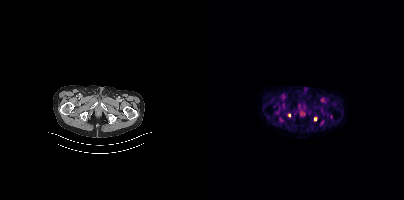
Coordinates are pixels of the whole 404×200 image, on the PET (right) panel. Small PSMA-avid foci (2 to 4 PET voxels across) near (center x, center y): (315, 119) / (289, 115). Two-panel axial: CT | PSMA PET, 18F tracer. Slice position z = -895 mm. PET matrix 200×200, 4.1 mm in-plane voxel size.